Technique: Two-panel axial: CT | PSMA PET, [18F]PSMA-1007 tracer. PET matrix 200×200, 4.1 mm in-plane voxel size.
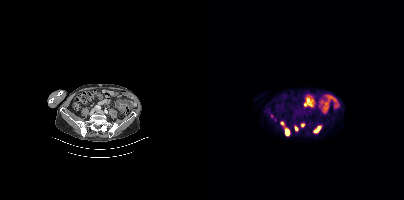
Findings: Coordinates are pixels of the whole 404×200 image, on the PET (right) panel. (showing 6 of 7 foci) PSMA-avid tumor lesion bounding boxes (x0,y0,x1,y1): [313,125,321,133] [285,128,289,136] [294,125,298,131] [301,123,304,127] [280,121,284,125]. Small PSMA-avid focus (2 to 4 PET voxels across) near (center x, center y): (271, 116).